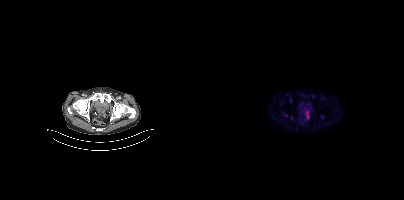
modality: PSMA PET/CT | tracer: 18F-PSMA | view: axial | PET matrix: 200×200
This slice has no annotated PSMA-avid lesion.